modality: PSMA PET/CT | tracer: 68Ga-PSMA | view: axial | PET matrix: 256×256
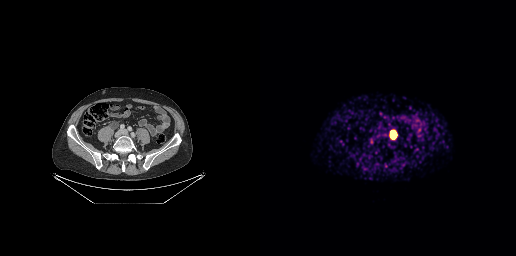
Coordinates are pixels of the whole 516×256 image, on the PET (right) panel. PSMA-avid tumor lesion bounding box (x0,y0,x1,y1): [391,131,396,137]. Small PSMA-avid focus (2 to 4 PET voxels across) near (center x, center y): (371, 141).